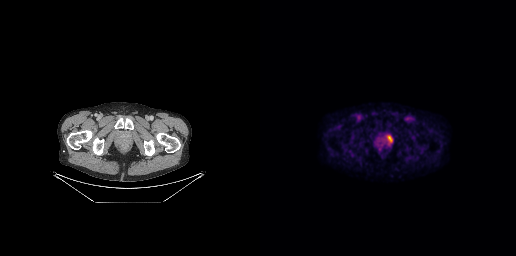
Findings: Coordinates are pixels of the whole 516×256 image, on the PET (right) panel. PSMA-avid tumor lesion bounding box (x0, y0)-(x1, y1): (387, 135)-(392, 142).
- Two-panel axial: CT | PSMA PET, [18F]PSMA-1007 tracer
- acquired on GE Discovery 690